Face de-identified by blanking a block of the head.
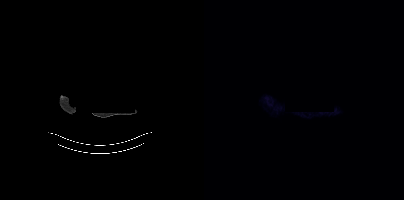
Negative for PSMA-avid disease on this slice.